Paired axial CT (left) and PSMA PET (right), [18F]PSMA-1007 tracer. Acquired on Siemens Biograph mCT Flow 20. Slice position z = -1108 mm.
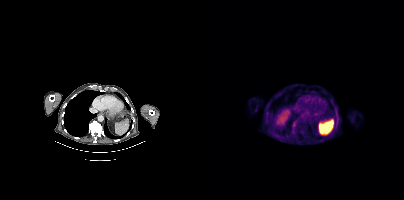
Negative for PSMA-avid disease on this slice.